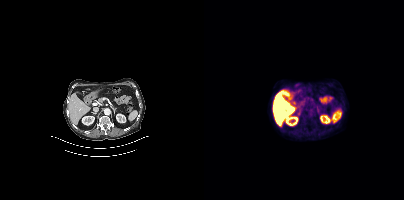
Paired axial CT (left) and PSMA PET (right), [18F]PSMA-1007 tracer. Acquired on Siemens Biograph mCT Flow 20. Slice position z = -1160 mm. This slice has no annotated PSMA-avid lesion.